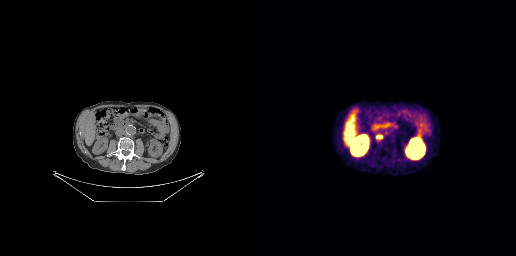
Technique: Two-panel axial: CT | PSMA PET, [68Ga]Ga-PSMA-11 tracer. acquired on GE Discovery 690. PET matrix 256×256, 2.7 mm in-plane voxel size.
Findings: Coordinates are pixels of the whole 516×256 image, on the PET (right) panel. PSMA-avid tumor lesion bounding box (x1, y1, x2, y2): x1=376 y1=134 x2=382 y2=139.